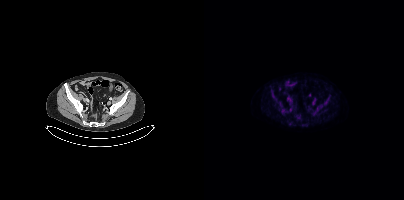
Technique: Paired axial CT (left) and PSMA PET (right), 18F-PSMA tracer. slice 102 of 431.
Findings: No PSMA-avid tumor lesions on this slice.